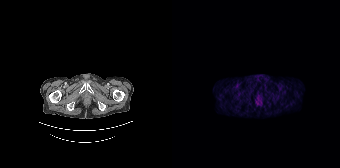
Technique: Paired axial CT (left) and PSMA PET (right), [68Ga]Ga-PSMA-11 tracer. slice 31 of 195.
Findings: No PSMA-avid tumor lesions on this slice.